Technique: Paired axial CT (left) and PSMA PET (right), 18F tracer. acquired on GE Discovery 690. PET matrix 256×256, 2.7 mm in-plane voxel size.
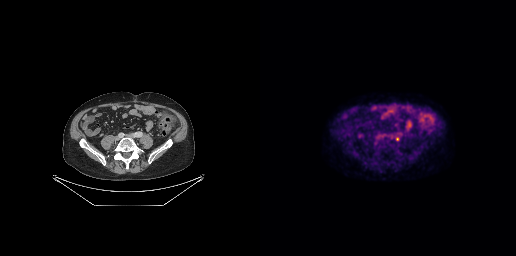
Findings: Coordinates are pixels of the whole 516×256 image, on the PET (right) panel. Small PSMA-avid focus (2 to 4 PET voxels across) near (center x, center y): (397, 138).